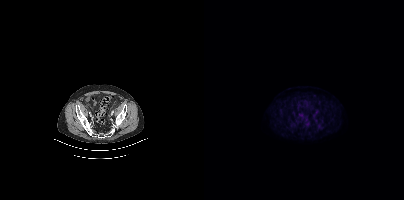
{"modality":"PSMA PET/CT","view":"axial","tracer":"[18F]PSMA-1007","image_size":[404,200],"boxes_on":"pet_panel","coord_format":"x0,y0,x1,y1","lesion_bboxes":[],"small_foci_centers":[[281,113]]}